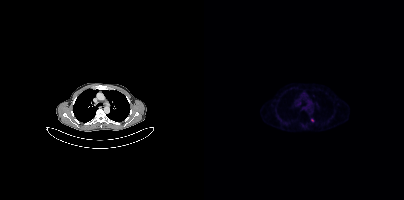
Coordinates are pixels of the whole 404×200 image, on the PET (right) panel. Small PSMA-avid focus (2 to 4 PET voxels across) near (center x, center y): (312, 120).